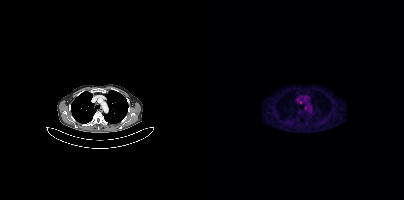
Only PSMA-avid lesion pieces thinner than 2 PET voxels on this slice (not listed).